- Paired axial CT (left) and PSMA PET (right), 68Ga tracer
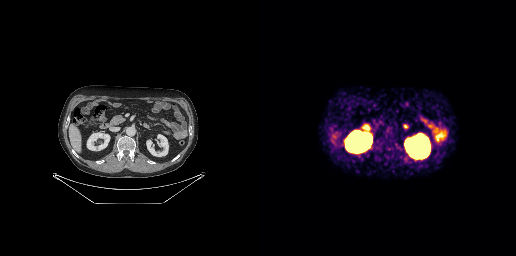
Findings: No tumor lesions annotated on this slice.